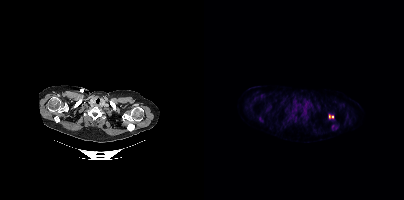
{"modality":"PSMA PET/CT","view":"axial","tracer":"18F-PSMA","image_size":[404,200],"boxes_on":"pet_panel","coord_format":"x0,y0,x1,y1","lesion_bboxes":[[328,114,333,118]]}